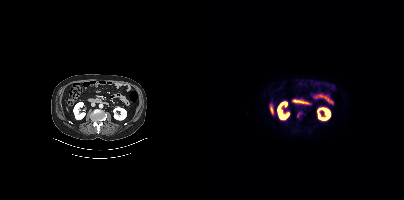
Only PSMA-avid lesion pieces thinner than 2 PET voxels on this slice (not listed).